Two-panel axial: CT | PSMA PET, 68Ga-PSMA tracer. Slice position z = -579 mm.
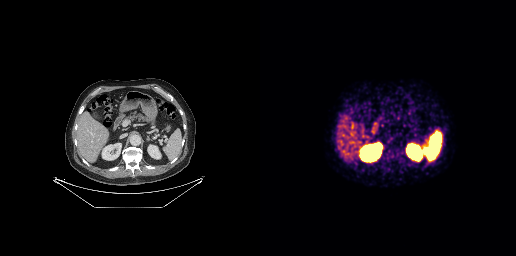
No tumor lesions annotated on this slice.